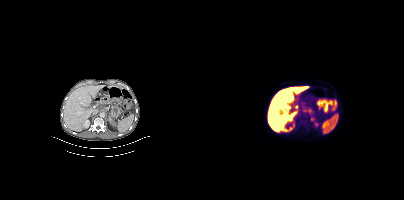
Coordinates are pixels of the whole 404×200 image, on the PET (right) panel. PSMA-avid tumor lesion bounding box (x1, y1, x2, y2): x1=305 y1=108 x2=310 y2=112. Small PSMA-avid focus (2 to 4 PET voxels across) near (center x, center y): (311, 119).